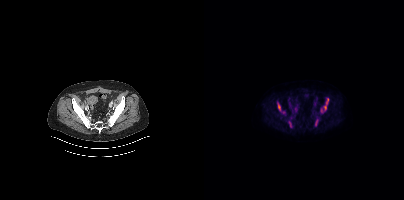
Coordinates are pixels of the whole 404×200 image, on the PET (right) panel. (showing 5 of 6 foci) PSMA-avid tumor lesion bounding boxes (x0,y0,x1,y1): [324,98,328,110]; [277,103,281,111]; [315,120,317,125]. Small PSMA-avid foci (2 to 4 PET voxels across) near (center x, center y): (289, 123); (283, 112).